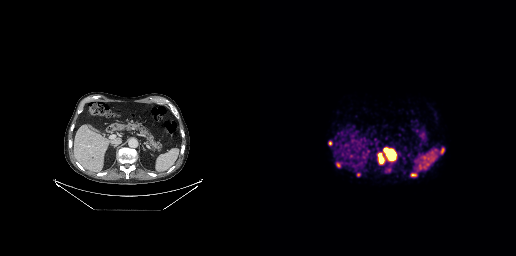
Coordinates are pixels of the whole 516×256 image, on the PET (right) panel. (showing 7 of 8 foci) PSMA-avid tumor lesion bounding boxes (x1, y1, x2, y2): x1=384 y1=149 x2=393 y2=159 / x1=336 y1=163 x2=340 y2=167 / x1=411 y1=173 x2=416 y2=176 / x1=441 y1=148 x2=444 y2=153. Small PSMA-avid foci (2 to 4 PET voxels across) near (center x, center y): (358, 174) / (330, 143) / (381, 160).